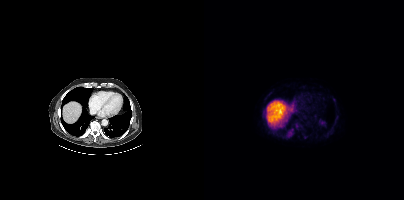
Paired axial CT (left) and PSMA PET (right), [18F]PSMA-1007 tracer. Coordinates are pixels of the whole 404×200 image, on the PET (right) panel. Small PSMA-avid focus (2 to 4 PET voxels across) near (center x, center y): (296, 125).